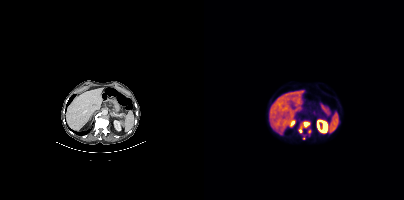
Coordinates are pixels of the whole 404×200 image, on the PET (right) panel. PSMA-avid tumor lesion bounding boxes:
| # | x0 | y0 | x1 | y1 |
|---|---|---|---|---|
| 1 | 299 | 122 | 309 | 132 |
| 2 | 308 | 129 | 311 | 134 |
Small PSMA-avid focus (2 to 4 PET voxels across) near (center x, center y): (303, 138).
Left: CT. Right: PSMA PET, same axial level, 18F-PSMA tracer. Slice 215 of 435.